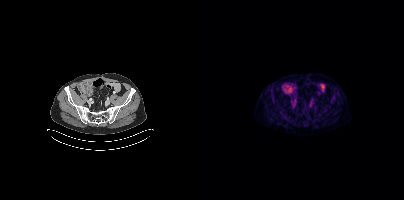
This slice has no annotated PSMA-avid lesion.